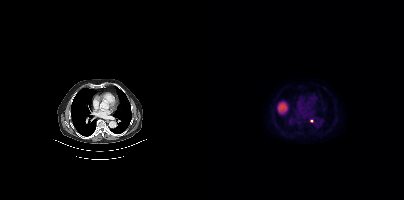
{"modality":"PSMA PET/CT","view":"axial","tracer":"18F-PSMA","image_size":[404,200],"boxes_on":"pet_panel","coord_format":"x0,y0,x1,y1","lesion_bboxes":[],"small_foci_centers":[[311,120]]}